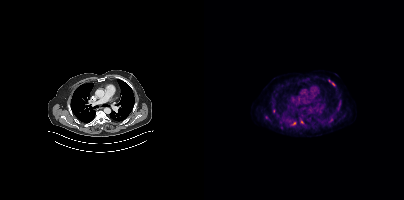
Technique: Paired axial CT (left) and PSMA PET (right), 18F tracer. PET matrix 200×200, 4.1 mm in-plane voxel size.
Findings: Coordinates are pixels of the whole 404×200 image, on the PET (right) panel. (showing 8 of 10 foci) PSMA-avid tumor lesion bounding boxes (x0, y0)-(x1, y1): (337, 101)-(340, 110) | (329, 118)-(333, 122). Small PSMA-avid foci (2 to 4 PET voxels across) near (center x, center y): (301, 121) | (293, 123) | (333, 83) | (266, 117) | (273, 111) | (329, 80).